modality: PSMA PET/CT | tracer: 18F | view: axial | PET matrix: 200×200
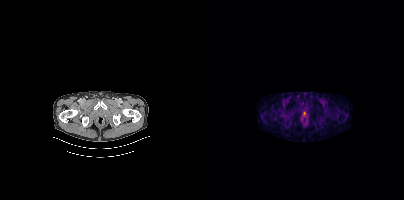
No tumor lesions annotated on this slice.